- Two-panel axial: CT | PSMA PET, [18F]PSMA-1007 tracer
- acquired on Siemens Biograph mCT Flow 20
- any black rectangle over the head is a privacy mask, not anatomy
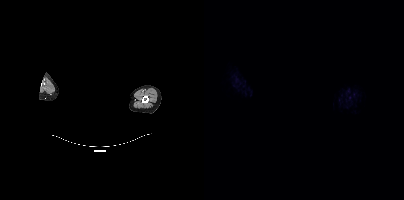
Findings: No PSMA-avid tumor lesions on this slice.